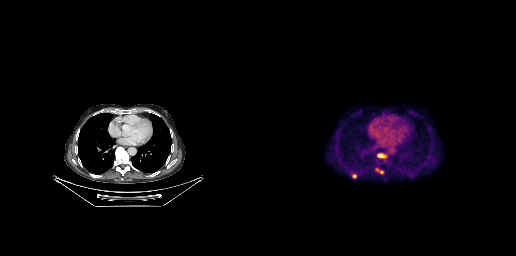
Findings: Coordinates are pixels of the whole 516×256 image, on the PET (right) panel. PSMA-avid tumor lesion bounding boxes (x1, y1, x2, y2): x1=375 y1=168 x2=383 y2=174 | x1=352 y1=174 x2=356 y2=178. Small PSMA-avid focus (2 to 4 PET voxels across) near (center x, center y): (379, 155).
- Two-panel axial: CT | PSMA PET, 18F tracer
- acquired on GE Discovery 690